Two-panel axial: CT | PSMA PET, 18F tracer. Slice 328 of 454. PET matrix 200×200, 4.1 mm in-plane voxel size.
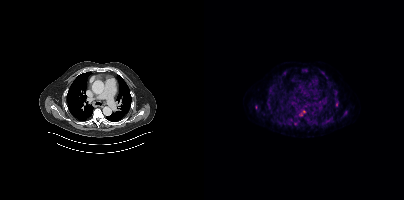
Coordinates are pixels of the whole 404×200 image, on the PET (right) panel. PSMA-avid tumor lesion bounding boxes:
| # | x0 | y0 | x1 | y1 |
|---|---|---|---|---|
| 1 | 298 | 112 | 307 | 119 |
| 2 | 327 | 117 | 333 | 122 |
| 3 | 294 | 121 | 298 | 125 |
| 4 | 336 | 101 | 338 | 106 |
| 5 | 255 | 105 | 257 | 109 |
Small PSMA-avid foci (2 to 4 PET voxels across) near (center x, center y): (304, 70); (345, 112); (283, 74); (269, 97); (323, 73); (326, 77); (272, 84); (271, 112).